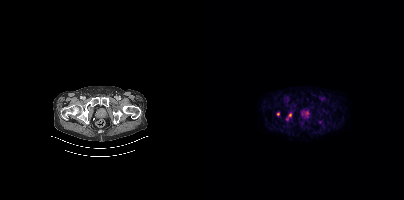
Coordinates are pixels of the whole 404×200 image, on the PET (right) panel. PSMA-avid tumor lesion bounding box (x1, y1, x2, y2): x1=286 y1=113 x2=291 y2=119. Small PSMA-avid foci (2 to 4 PET voxels across) near (center x, center y): (278, 114); (320, 121).